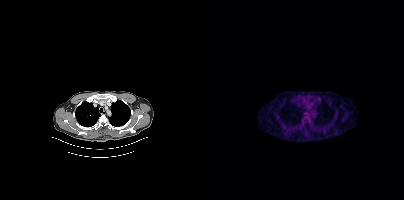
Technique: Left: CT. Right: PSMA PET, same axial level, [18F]PSMA-1007 tracer. PET matrix 200×200, 4.1 mm in-plane voxel size.
Findings: Negative for PSMA-avid disease on this slice.